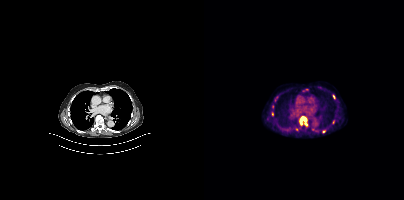
Findings: Coordinates are pixels of the whole 404×200 image, on the PET (right) panel. (showing 4 of 7 foci) PSMA-avid tumor lesion bounding box (x1, y1, x2, y2): x1=299 y1=116 x2=307 y2=126. Small PSMA-avid foci (2 to 4 PET voxels across) near (center x, center y): (334, 96); (272, 114); (324, 131).
Technique: Left: CT. Right: PSMA PET, same axial level, 18F-PSMA tracer. PET matrix 200×200, 4.1 mm in-plane voxel size.